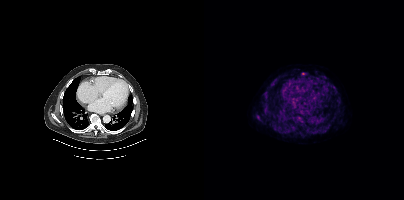
modality: PSMA PET/CT | tracer: 18F-PSMA | view: axial
Coordinates are pixels of the whole 404×200 image, on the PET (right) panel. (showing 1 of 2 foci) Small PSMA-avid focus (2 to 4 PET voxels across) near (center x, center y): (303, 73).